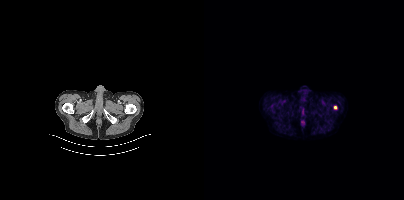
Technique: Two-panel axial: CT | PSMA PET, 18F tracer.
Findings: Coordinates are pixels of the whole 404×200 image, on the PET (right) panel. Small PSMA-avid focus (2 to 4 PET voxels across) near (center x, center y): (335, 107).